modality: PSMA PET/CT | tracer: 18F | view: axial
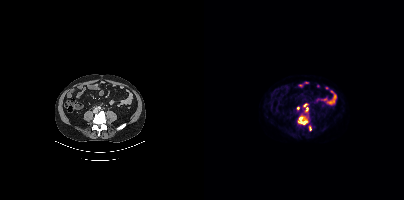
Coordinates are pixels of the whole 404×200 image, on the PET (right) panel. PSMA-avid tumor lesion bounding boxes (x1, y1, x2, y2): x1=298 y1=116 x2=308 y2=124; x1=303 y1=103 x2=308 y2=111; x1=309 y1=126 x2=311 y2=130. Small PSMA-avid focus (2 to 4 PET voxels across) near (center x, center y): (298, 108).